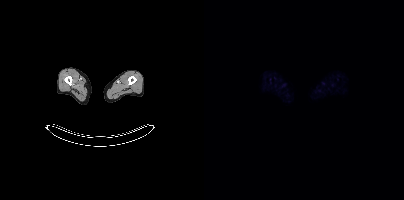
This slice has no annotated PSMA-avid lesion.
modality: PSMA PET/CT | tracer: [18F]PSMA-1007 | view: axial